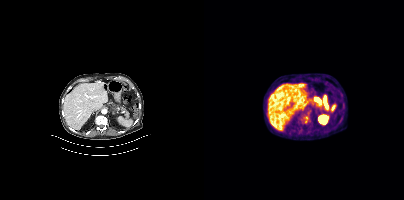
{"modality":"PSMA PET/CT","view":"axial","tracer":"18F-PSMA","image_size":[404,200],"boxes_on":"pet_panel","coord_format":"x0,y0,x1,y1","lesion_bboxes":[],"small_foci_centers":[[306,117],[305,121]]}